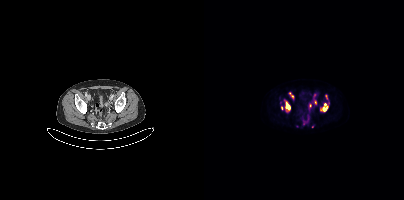
Technique: Two-panel axial: CT | PSMA PET, 18F tracer. slice 84 of 407. PET matrix 200×200, 4.1 mm in-plane voxel size.
Findings: Coordinates are pixels of the whole 404×200 image, on the PET (right) panel. (showing 8 of 9 foci) PSMA-avid tumor lesion bounding boxes (x0, y0)-(x1, y1): (322, 103)-(327, 111) | (286, 102)-(290, 109) | (289, 93)-(294, 99) | (314, 100)-(316, 104) | (325, 95)-(327, 99). Small PSMA-avid foci (2 to 4 PET voxels across) near (center x, center y): (310, 105) | (281, 108) | (320, 110).